Technique: Left: CT. Right: PSMA PET, same axial level, [18F]PSMA-1007 tracer. PET matrix 256×256, 2.7 mm in-plane voxel size.
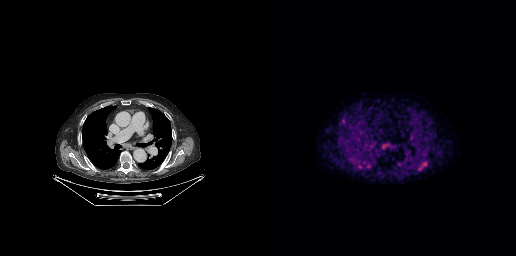
Findings: Coordinates are pixels of the whole 516×256 image, on the PET (right) panel. PSMA-avid tumor lesion bounding boxes (x0,y0,x1,y1): [418,162,426,170], [382,144,385,148].